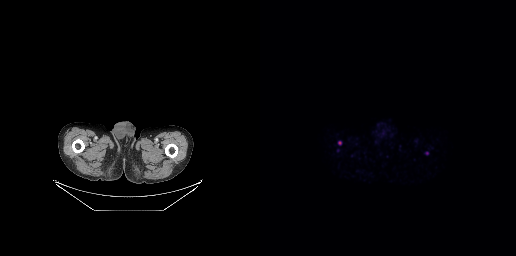
Coordinates are pixels of the whole 516×256 image, on the PET (right) panel. Small PSMA-avid focus (2 to 4 PET voxels across) near (center x, center y): (339, 143).